Technique: Left: CT. Right: PSMA PET, same axial level, 18F tracer. acquired on Siemens Biograph mCT Flow 20.
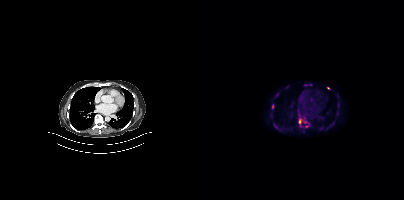
Findings: Coordinates are pixels of the whole 404×200 image, on the PET (right) panel. PSMA-avid tumor lesion bounding box (x0,y0,x1,y1): [302,120,308,123]. Small PSMA-avid foci (2 to 4 PET voxels across) near (center x, center y): (273, 105) (299, 121) (306, 126) (329, 88) (274, 125).